Left: CT. Right: PSMA PET, same axial level, 18F tracer. Slice 251 of 427.
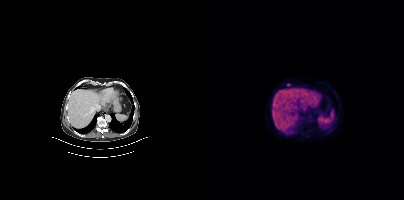
Coordinates are pixels of the whole 404×200 image, on the PET (right) panel. Small PSMA-avid focus (2 to 4 PET voxels across) near (center x, center y): (288, 84).